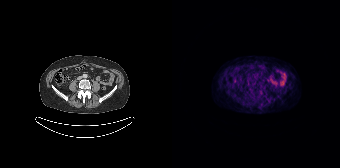
No PSMA-avid tumor lesions on this slice.
modality: PSMA PET/CT | tracer: 68Ga-PSMA | view: axial | PET matrix: 168×168